Technique: Left: CT. Right: PSMA PET, same axial level, 18F tracer. slice 110 of 263.
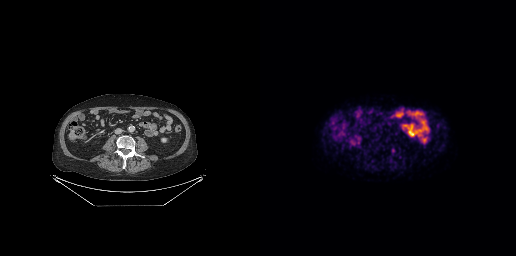
Findings: Coordinates are pixels of the whole 516×256 image, on the PET (right) panel. Small PSMA-avid focus (2 to 4 PET voxels across) near (center x, center y): (392, 150).